Two-panel axial: CT | PSMA PET, 18F-PSMA tracer. Acquired on Siemens Biograph mCT Flow 20. Slice 19 of 401. PET matrix 200×200, 4.1 mm in-plane voxel size.
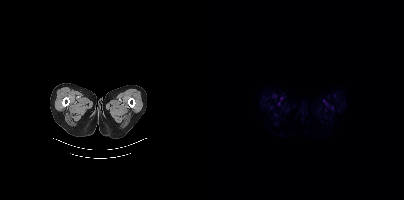
Negative for PSMA-avid disease on this slice.